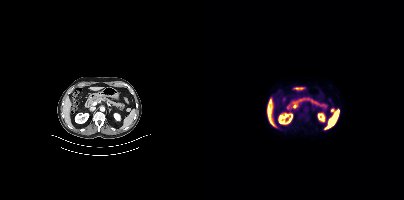
{"image_size":[404,200],"boxes_on":"pet_panel","coord_format":"x0,y0,x1,y1","lesion_bboxes":[],"small_foci_centers":[[332,110]],"modality":"PSMA PET/CT","view":"axial","tracer":"18F"}